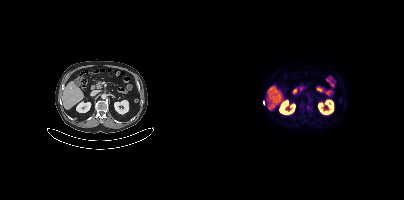
Findings: Coordinates are pixels of the whole 404×200 image, on the PET (right) panel. Small PSMA-avid foci (2 to 4 PET voxels across) near (center x, center y): (263, 102), (308, 107).
Technique: Paired axial CT (left) and PSMA PET (right), 18F-PSMA tracer. acquired on Siemens Biograph mCT Flow 20.